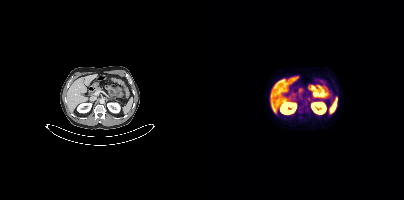
Paired axial CT (left) and PSMA PET (right), 18F-PSMA tracer. Slice position z = -1386 mm. No PSMA-avid tumor lesions on this slice.